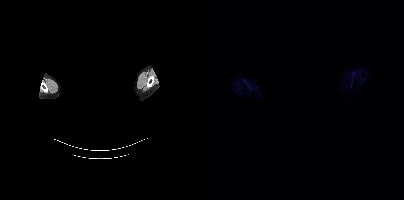
- Two-panel axial: CT | PSMA PET, 18F-PSMA tracer
- slice position z = -811 mm
- PET matrix 200×200, 4.1 mm in-plane voxel size
- an anonymization step blacked out a rectangle over the head in this scan
Findings: No PSMA-avid tumor lesions on this slice.